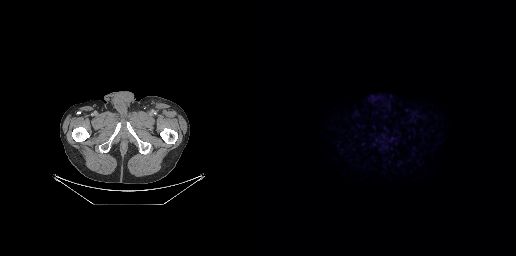
modality: PSMA PET/CT | tracer: [18F]PSMA-1007 | view: axial | PET matrix: 256×256
This slice has no annotated PSMA-avid lesion.